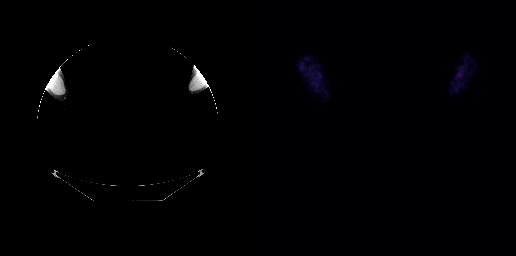
Findings: Negative for PSMA-avid disease on this slice.
- Two-panel axial: CT | PSMA PET, [18F]PSMA-1007 tracer
- a rectangle over the head was blacked out to remove identifiable facial features